Paired axial CT (left) and PSMA PET (right), 18F-PSMA tracer. Acquired on Siemens Biograph mCT Flow 20.
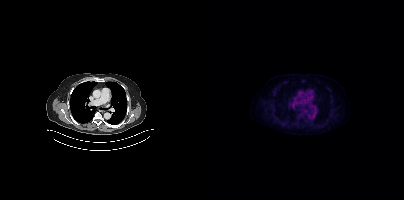
No tumor lesions annotated on this slice.